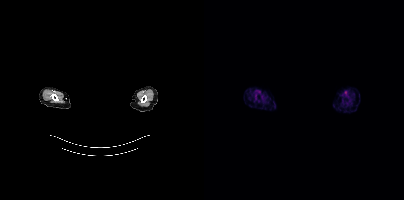
Technique: Left: CT. Right: PSMA PET, same axial level, [18F]PSMA-1007 tracer. acquired on Siemens Biograph mCT Flow 20.
Note: The head region is masked for de-identification.
Findings: This slice has no annotated PSMA-avid lesion.